Left: CT. Right: PSMA PET, same axial level, 18F tracer. Slice position z = -601 mm.
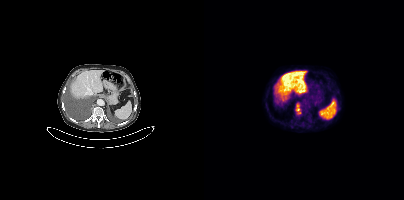
Coordinates are pixels of the whole 404×200 image, on the PET (right) panel. PSMA-avid tumor lesion bounding boxes:
| # | x0 | y0 | x1 | y1 |
|---|---|---|---|---|
| 1 | 296 | 103 | 300 | 114 |